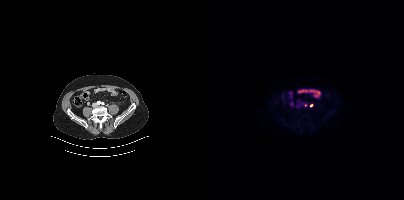
{"image_size":[404,200],"boxes_on":"pet_panel","coord_format":"x0,y0,x1,y1","partial":true,"lesion_bboxes":[],"small_foci_centers":[[311,105]],"modality":"PSMA PET/CT","view":"axial","tracer":"[18F]PSMA-1007"}